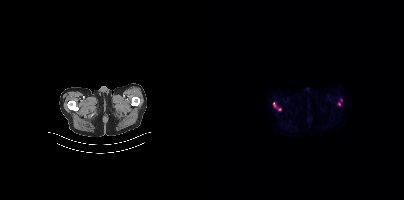
{"modality":"PSMA PET/CT","view":"axial","tracer":"18F-PSMA","image_size":[404,200],"boxes_on":"pet_panel","coord_format":"x0,y0,x1,y1","lesion_bboxes":[[273,102,281,110]],"small_foci_centers":[[339,104],[341,99]]}